Technique: Two-panel axial: CT | PSMA PET, [18F]PSMA-1007 tracer. acquired on Siemens Biograph mCT Flow 20. slice 159 of 462. PET matrix 200×200, 4.1 mm in-plane voxel size.
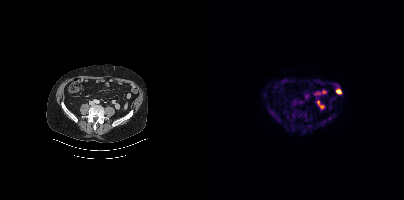
Findings: This slice has no annotated PSMA-avid lesion.